Paired axial CT (left) and PSMA PET (right), 18F-PSMA tracer. Acquired on Siemens Biograph mCT Flow 20. Slice 392 of 417. PET matrix 200×200, 4.1 mm in-plane voxel size. Privacy masking over the head, with the pixels inside a rectangle set to black.
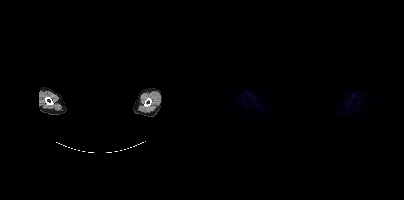
No PSMA-avid tumor lesions on this slice.